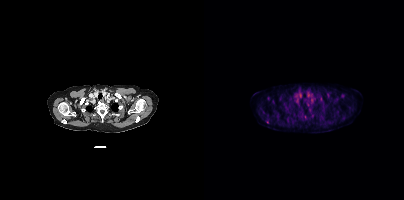
No tumor lesions annotated on this slice.
modality: PSMA PET/CT | tracer: 18F | view: axial | PET matrix: 200×200